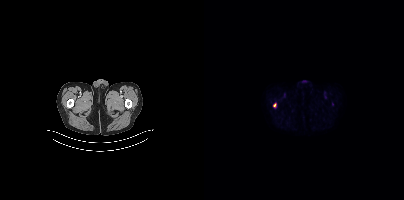
Coordinates are pixels of the whole 404×200 image, on the PET (right) panel. Small PSMA-avid focus (2 to 4 PET voxels across) near (center x, center y): (274, 104).